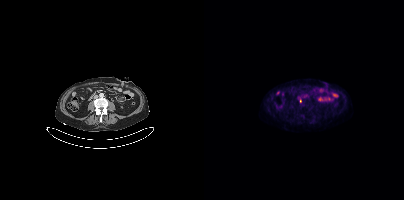
{"modality":"PSMA PET/CT","view":"axial","tracer":"[18F]PSMA-1007","image_size":[404,200],"boxes_on":"pet_panel","coord_format":"x0,y0,x1,y1","lesion_bboxes":[],"small_foci_centers":[[300,101]]}